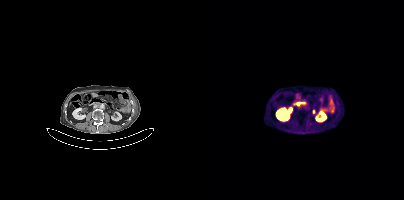
Paired axial CT (left) and PSMA PET (right), [68Ga]Ga-PSMA-11 tracer. Slice 181 of 413. This slice has no annotated PSMA-avid lesion.